de-identification: rectangular block over head set to black | modality: PSMA PET/CT | tracer: 18F | view: axial | PET matrix: 200×200
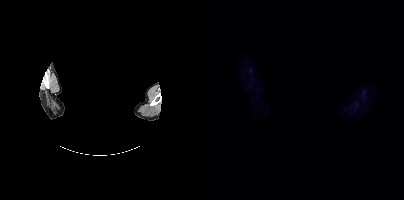
This slice has no annotated PSMA-avid lesion.